The face region was removed for patient privacy by blanking a rectangle over the head. Left: CT. Right: PSMA PET, same axial level, 18F-PSMA tracer. Acquired on GE Discovery 690. Slice position z = -77 mm. PET matrix 256×256, 2.7 mm in-plane voxel size.
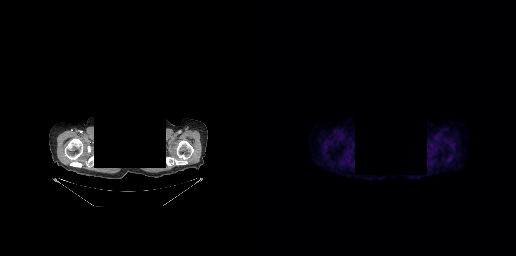
No tumor lesions annotated on this slice.